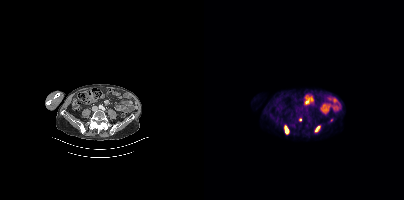
Findings: Coordinates are pixels of the whole 404×200 image, on the PET (right) panel. (showing 3 of 4 foci) PSMA-avid tumor lesion bounding boxes (x0,y0,x1,y1): [284,125,289,134] [315,125,320,132]. Small PSMA-avid focus (2 to 4 PET voxels across) near (center x, center y): (300, 119).
- Left: CT. Right: PSMA PET, same axial level, 18F-PSMA tracer
- slice 145 of 411
- PET matrix 200×200, 4.1 mm in-plane voxel size